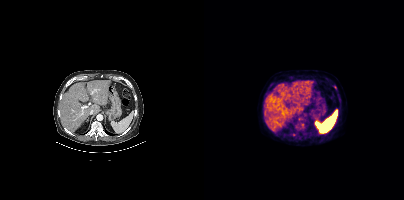
Findings: Coordinates are pixels of the whole 404×200 image, on the PET (right) panel. (showing 3 of 4 foci) Small PSMA-avid foci (2 to 4 PET voxels across) near (center x, center y): (293, 134) | (299, 118) | (302, 124).
Technique: Paired axial CT (left) and PSMA PET (right), 18F tracer. slice position z = -86 mm. PET matrix 200×200, 4.1 mm in-plane voxel size.